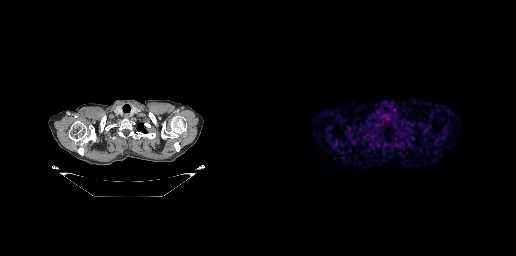
Findings: This slice has no annotated PSMA-avid lesion.
Technique: Left: CT. Right: PSMA PET, same axial level, 68Ga tracer. slice 226 of 263.